Two-panel axial: CT | PSMA PET, [18F]PSMA-1007 tracer. Acquired on Siemens Biograph mCT Flow 20. PET matrix 200×200, 4.1 mm in-plane voxel size.
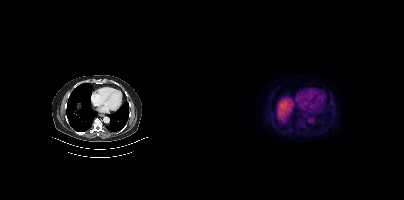
No PSMA-avid tumor lesions on this slice.